modality: PSMA PET/CT | tracer: [18F]PSMA-1007 | view: axial
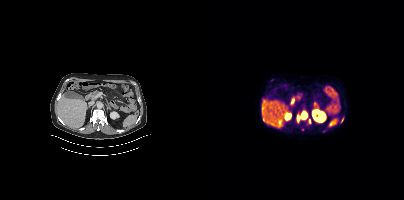
Coordinates are pixels of the whole 404×200 image, on the PET (right) panel. PSMA-avid tumor lesion bounding boxes (x1, y1, x2, y2): x1=302 y1=111 x2=307 y2=118 | x1=297 y1=116 x2=299 y2=120. Small PSMA-avid focus (2 to 4 PET voxels across) near (center x, center y): (309, 121).